Two-panel axial: CT | PSMA PET, 18F tracer. Acquired on Siemens Biograph mCT Flow 20. PET matrix 200×200, 4.1 mm in-plane voxel size.
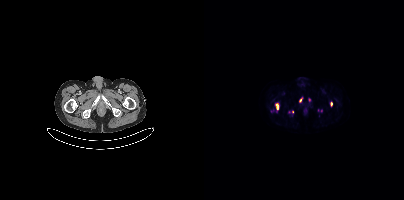
Coordinates are pixels of the whole 404×200 image, on the PET (right) panel. PSMA-avid tumor lesion bounding boxes (partial; 1 more focus not listed):
| # | x0 | y0 | x1 | y1 |
|---|---|---|---|---|
| 1 | 276 | 104 | 278 | 109 |
Small PSMA-avid foci (2 to 4 PET voxels across) near (center x, center y): (331, 103); (309, 99); (292, 111); (300, 100).